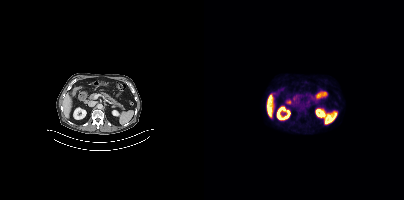
No PSMA-avid tumor lesions on this slice.